modality: PSMA PET/CT | tracer: 18F | view: axial
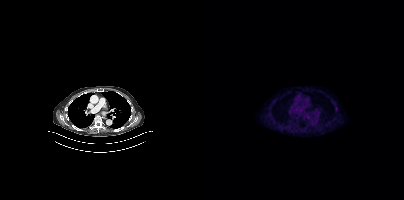
Only PSMA-avid lesion pieces thinner than 2 PET voxels on this slice (not listed).